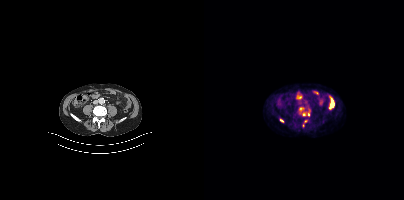
Coordinates are pixels of the whole 404×200 image, on the PET (right) panel. (showing 4 of 6 foci) Small PSMA-avid foci (2 to 4 PET voxels across) near (center x, center y): (304, 114); (301, 108); (308, 114); (281, 120).